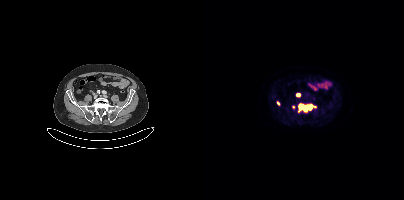
Coordinates are pixels of the whole 404×200 image, on the PET (right) panel. PSMA-avid tumor lesion bounding box (x0, y0)-(x1, y1): (299, 104)-(312, 110). Small PSMA-avid foci (2 to 4 PET voxels across) near (center x, center y): (297, 95) / (293, 107) / (278, 103).